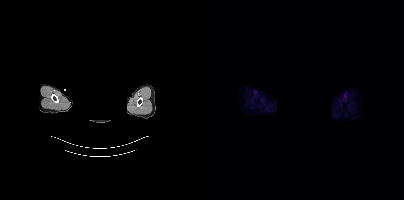
An anonymization step blacked out a rectangle over the head in this scan.
This slice has no annotated PSMA-avid lesion.